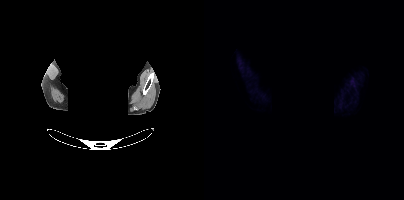
Findings: No PSMA-avid tumor lesions on this slice.
- facial anatomy redacted by setting a rectangular region of the head to black
- Two-panel axial: CT | PSMA PET, 18F-PSMA tracer
- acquired on Siemens Biograph mCT Flow 20
- slice 370 of 419
- PET matrix 200×200, 4.1 mm in-plane voxel size